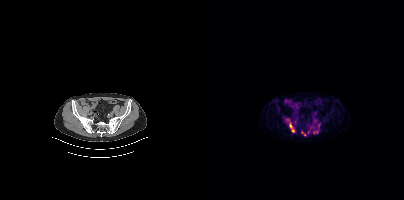
{"modality":"PSMA PET/CT","view":"axial","tracer":"68Ga-PSMA","image_size":[404,200],"boxes_on":"pet_panel","coord_format":"x0,y0,x1,y1","partial":true,"lesion_bboxes":[[289,123,294,132]],"small_foci_centers":[[304,134]]}